Technique: Two-panel axial: CT | PSMA PET, 68Ga tracer. acquired on Siemens Biograph mCT Flow 20. slice position z = -1149 mm.
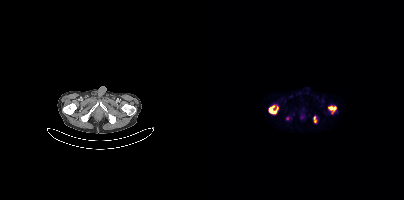
Findings: Coordinates are pixels of the whole 404×200 image, on the PET (right) panel. (showing 3 of 5 foci) PSMA-avid tumor lesion bounding boxes (x1, y1, x2, y2): x1=269 y1=106 x2=275 y2=113 | x1=328 y1=106 x2=336 y2=111 | x1=313 y1=116 x2=316 y2=122.